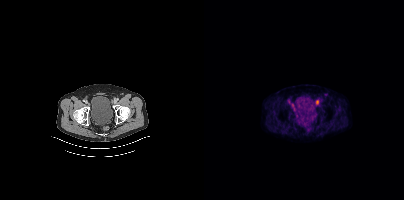
Coordinates are pixels of the whole 404×200 image, on the PET (right) panel. PSMA-avid tumor lesion bounding box (x1, y1, x2, y2): x1=315 y1=100 x2=318 y2=104. Paired axial CT (left) and PSMA PET (right), [18F]PSMA-1007 tracer. PET matrix 200×200, 4.1 mm in-plane voxel size.